Paired axial CT (left) and PSMA PET (right), 18F-PSMA tracer. Acquired on Siemens Biograph mCT Flow 20.
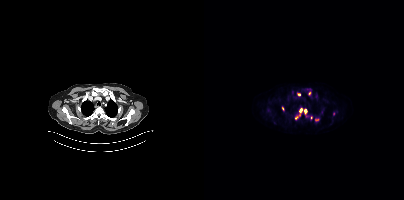
Coordinates are pixels of the whole 404×200 image, on the PET (right) panel. (showing 7 of 9 foci) PSMA-avid tumor lesion bounding boxes (x0,y0,x1,y1): [295,108,302,119] [304,108,307,114] [315,118,319,121] [308,115,312,119]. Small PSMA-avid foci (2 to 4 PET voxels across) near (center x, center y): (298, 94) (309, 93) (282, 108).